Any black rectangle over the head is a privacy mask, not anatomy.
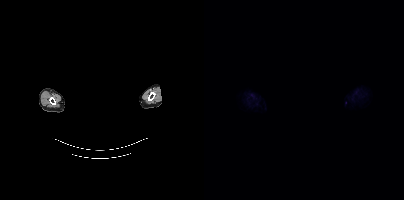
Negative for PSMA-avid disease on this slice.